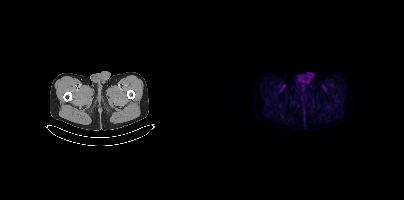
{"image_size":[404,200],"boxes_on":"pet_panel","coord_format":"x0,y0,x1,y1","psma_avid_lesions":false,"modality":"PSMA PET/CT","view":"axial","tracer":"[18F]PSMA-1007"}